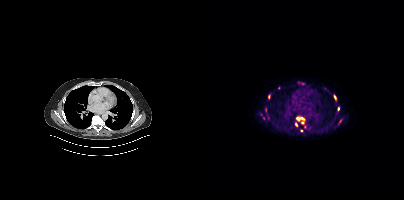
{"image_size":[404,200],"boxes_on":"pet_panel","coord_format":"x0,y0,x1,y1","partial":true,"lesion_bboxes":[[296,116,304,124],[334,95,336,99]],"small_foci_centers":[[296,124],[338,108],[268,96],[301,130]],"modality":"PSMA PET/CT","view":"axial","tracer":"18F-PSMA"}